Two-panel axial: CT | PSMA PET, [18F]PSMA-1007 tracer. PET matrix 200×200, 4.1 mm in-plane voxel size.
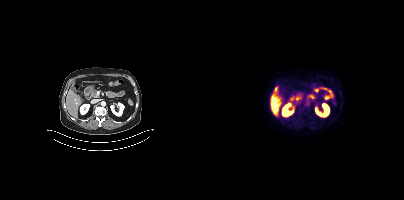
This slice has no annotated PSMA-avid lesion.